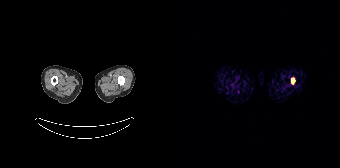
{"modality":"PSMA PET/CT","view":"axial","tracer":"68Ga","image_size":[340,168],"boxes_on":"pet_panel","coord_format":"x0,y0,x1,y1","lesion_bboxes":[[291,78,293,83]]}